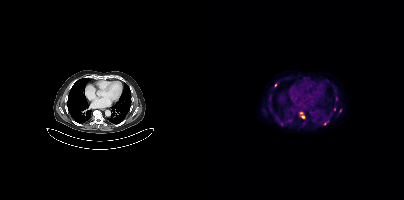
modality: PSMA PET/CT | tracer: [18F]PSMA-1007 | view: axial
Coordinates are pixels of the whole 404×200 image, on the PET (right) panel. PSMA-avid tumor lesion bounding boxes (x0, y0)-(x1, y1): (299, 112)-(305, 118) / (324, 121)-(328, 124). Small PSMA-avid foci (2 to 4 PET voxels across) near (center x, center y): (334, 109) / (340, 110) / (275, 85) / (269, 100) / (281, 124).